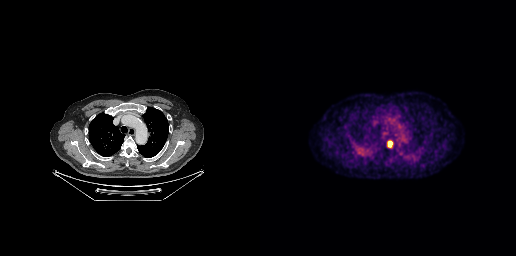
{"modality":"PSMA PET/CT","view":"axial","tracer":"18F","image_size":[516,256],"boxes_on":"pet_panel","coord_format":"x0,y0,x1,y1","lesion_bboxes":[[388,141,392,147]]}